Technique: Paired axial CT (left) and PSMA PET (right), 18F tracer. slice 42 of 393.
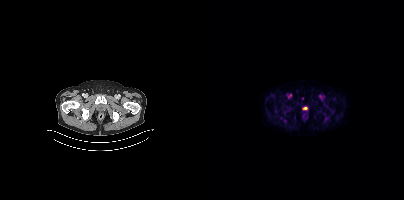
Findings: Coordinates are pixels of the whole 404×200 image, on the PET (right) panel. PSMA-avid tumor lesion bounding box (x0, y0)-(x1, y1): (324, 117)-(328, 122). Small PSMA-avid foci (2 to 4 PET voxels across) near (center x, center y): (285, 120) | (275, 111).